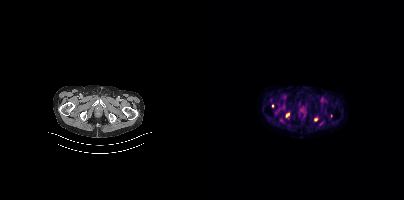
Coordinates are pixels of the whole 404×200 image, on the PET (right) panel. Small PSMA-avid foci (2 to 4 PET voxels across) near (center x, center y): (287, 114) (272, 105) (315, 119).